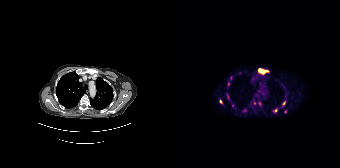
Coordinates are pixels of the whole 340×168 image, on the PET (right) panel. PSMA-avid tumor lesion bounding boxes (partial; 3 more foci not listed):
| # | x0 | y0 | x1 | y1 |
|---|---|---|---|---|
| 1 | 259 | 69 | 267 | 73 |
Small PSMA-avid foci (2 to 4 PET voxels across) near (center x, center y): (284, 103); (220, 101); (254, 103); (232, 105); (275, 110); (259, 103); (228, 83).
Two-panel axial: CT | PSMA PET, [68Ga]Ga-PSMA-11 tracer. Slice position z = -1072 mm.